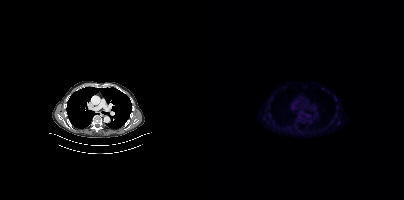
{"modality":"PSMA PET/CT","view":"axial","tracer":"[18F]PSMA-1007","image_size":[404,200],"boxes_on":"pet_panel","coord_format":"x0,y0,x1,y1","psma_avid_lesions":false}